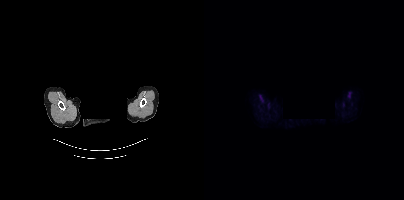
de-identification: face masked with black rectangle | modality: PSMA PET/CT | tracer: 18F-PSMA | view: axial
Negative for PSMA-avid disease on this slice.